Two-panel axial: CT | PSMA PET, [18F]PSMA-1007 tracer. Acquired on Siemens Biograph mCT Flow 20. Slice 101 of 466.
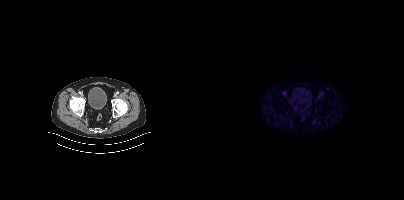
No PSMA-avid tumor lesions on this slice.